modality: PSMA PET/CT | tracer: [68Ga]Ga-PSMA-11 | view: axial | PET matrix: 256×256
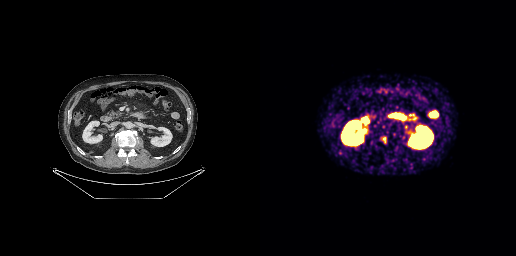
Coordinates are pixels of the whole 516×256 image, on the PET (right) panel. PSMA-avid tumor lesion bounding box (x0, y0)-(x1, y1): (383, 137)-(385, 142).